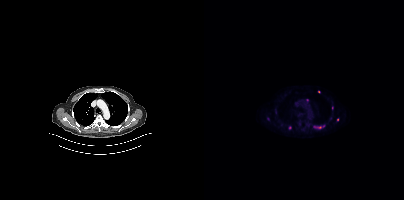
{"modality":"PSMA PET/CT","view":"axial","tracer":"[18F]PSMA-1007","image_size":[404,200],"boxes_on":"pet_panel","coord_format":"x0,y0,x1,y1","partial":true,"lesion_bboxes":[[314,126,321,128]],"small_foci_centers":[[289,127],[307,99]]}